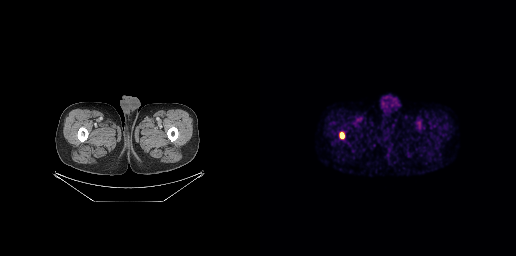
{"image_size":[516,256],"boxes_on":"pet_panel","coord_format":"x0,y0,x1,y1","lesion_bboxes":[[340,132,344,138]],"modality":"PSMA PET/CT","view":"axial","tracer":"18F-PSMA"}